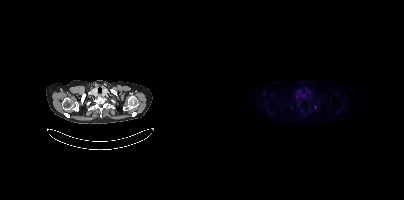
Two-panel axial: CT | PSMA PET, 18F tracer. Slice position z = 442 mm. PET matrix 200×200, 4.1 mm in-plane voxel size. Coordinates are pixels of the whole 404×200 image, on the PET (right) panel. Small PSMA-avid focus (2 to 4 PET voxels across) near (center x, center y): (315, 106).